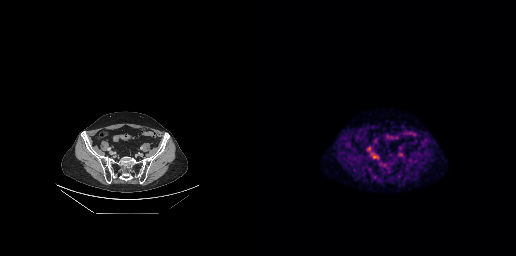
{"image_size":[516,256],"boxes_on":"pet_panel","coord_format":"x0,y0,x1,y1","partial":true,"lesion_bboxes":[],"modality":"PSMA PET/CT","view":"axial","tracer":"18F"}